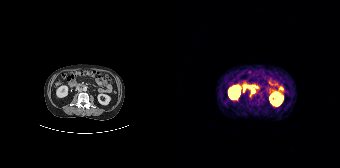
Coordinates are pixels of the whole 340×168 image, on the PET (right) panel. PSMA-avid tumor lesion bounding box (x0, y0)-(x1, y1): (251, 88)-(254, 93).